- Left: CT. Right: PSMA PET, same axial level, [18F]PSMA-1007 tracer
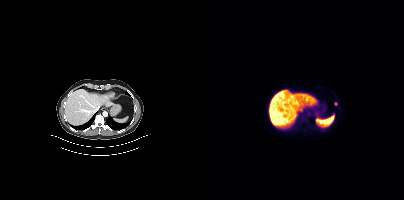
Findings: Coordinates are pixels of the whole 404×200 image, on the PET (right) panel. Small PSMA-avid focus (2 to 4 PET voxels across) near (center x, center y): (335, 103).